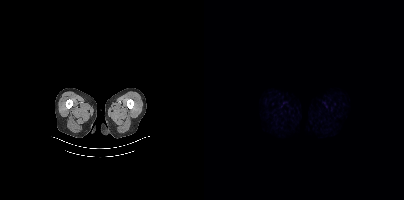
No tumor lesions annotated on this slice.
modality: PSMA PET/CT | tracer: [18F]PSMA-1007 | view: axial | PET matrix: 200×200